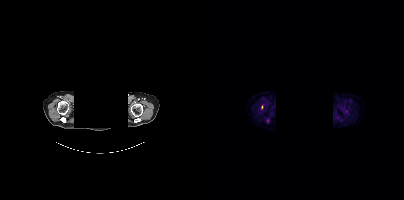
Coordinates are pixels of the whole 404×200 image, on the PET (right) panel. Small PSMA-avid focus (2 to 4 PET voxels across) near (center x, center y): (261, 107).
redaction: face masked with black rectangle | modality: PSMA PET/CT | tracer: 18F-PSMA | view: axial